Technique: Paired axial CT (left) and PSMA PET (right), [18F]PSMA-1007 tracer. acquired on Siemens Biograph mCT Flow 20. slice position z = -797 mm.
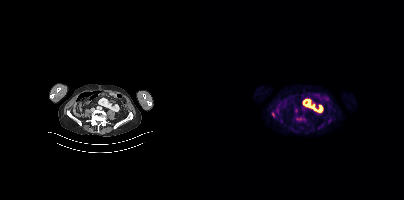
Findings: Negative for PSMA-avid disease on this slice.